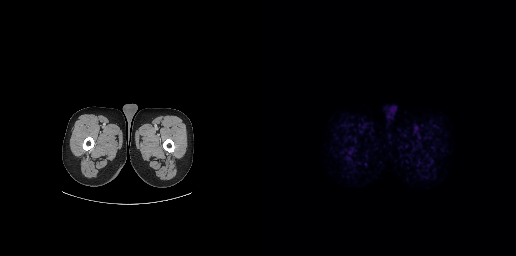
This slice has no annotated PSMA-avid lesion.